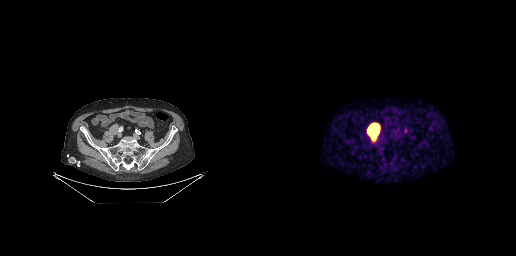
{"modality":"PSMA PET/CT","view":"axial","tracer":"68Ga","image_size":[516,256],"boxes_on":"pet_panel","coord_format":"x0,y0,x1,y1","lesion_bboxes":[[369,124,378,134]],"small_foci_centers":[[373,137]]}